modality: PSMA PET/CT | tracer: 18F | view: axial
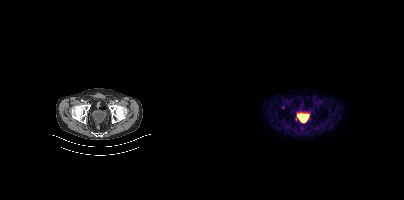
Coordinates are pixels of the whole 404×200 image, on the PET (right) panel. Small PSMA-avid focus (2 to 4 PET voxels across) near (center x, center y): (283, 107).